Technique: Two-panel axial: CT | PSMA PET, [68Ga]Ga-PSMA-11 tracer. acquired on GE Discovery 690.
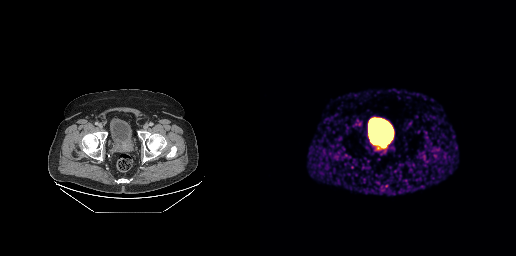
Findings: Coordinates are pixels of the whole 516×256 image, on the PET (right) panel. PSMA-avid tumor lesion bounding box (x0,y0,x1,y1): [371,135,391,149].